Left: CT. Right: PSMA PET, same axial level, 18F tracer. Slice 338 of 373. An anonymization step blacked out a rectangle over the head in this scan.
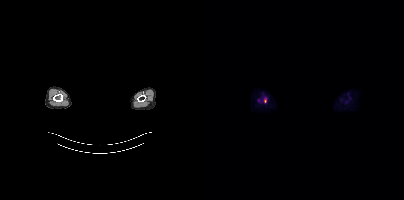
Coordinates are pixels of the whole 404×200 image, on the PET (right) panel. PSMA-avid tumor lesion bounding boxes:
| # | x0 | y0 | x1 | y1 |
|---|---|---|---|---|
| 1 | 264 | 98 | 266 | 102 |